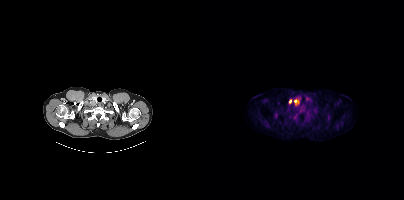
Coordinates are pixels of the whole 404×200 image, on the PET (right) panel. PSMA-avid tumor lesion bounding boxes (x1, y1, x2, y2): x1=294 y1=99 x2=299 y2=105 / x1=289 y1=99 x2=291 y2=103.